- Left: CT. Right: PSMA PET, same axial level, [18F]PSMA-1007 tracer
- slice 279 of 427
- PET matrix 200×200, 4.1 mm in-plane voxel size
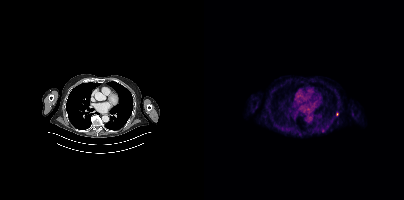
Findings: Only PSMA-avid lesion pieces thinner than 2 PET voxels on this slice (not listed).